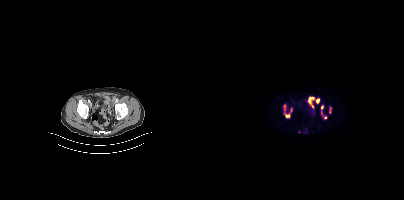
Coordinates are pixels of the whole 404×200 image, on the PET (right) panel. PSMA-avid tumor lesion bounding boxes (x0,y0,x1,y1): [308,97,314,107], [316,99,319,103], [329,107,331,112], [289,108,292,113], [284,105,285,109]. Small PSMA-avid foci (2 to 4 PET voxels across) near (center x, center y): (287, 116), (322, 107), (325, 117).